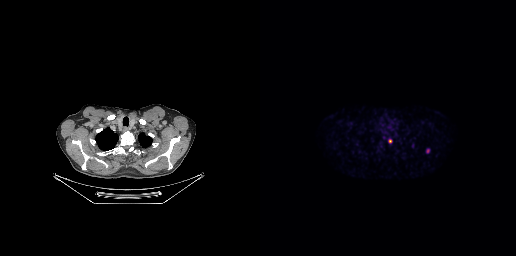
{"modality":"PSMA PET/CT","view":"axial","tracer":"18F-PSMA","image_size":[516,256],"boxes_on":"pet_panel","coord_format":"x0,y0,x1,y1","lesion_bboxes":[[388,139,391,143]],"small_foci_centers":[[428,150]]}